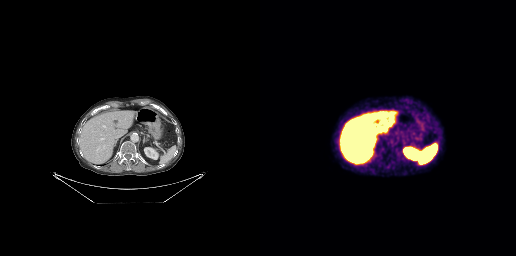
Left: CT. Right: PSMA PET, same axial level, 18F tracer. Acquired on GE Discovery 690. No PSMA-avid tumor lesions on this slice.